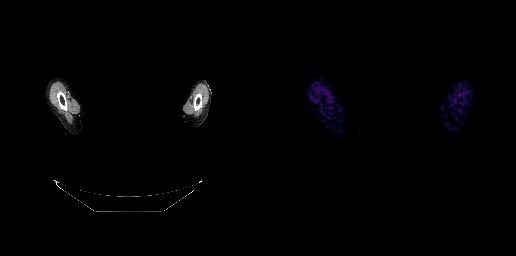
Technique: Paired axial CT (left) and PSMA PET (right), 68Ga tracer. acquired on GE Discovery 690.
Note: Any black rectangle over the head is a privacy mask, not anatomy.
Findings: No PSMA-avid tumor lesions on this slice.